- Two-panel axial: CT | PSMA PET, 18F-PSMA tracer
- acquired on GE Discovery 690
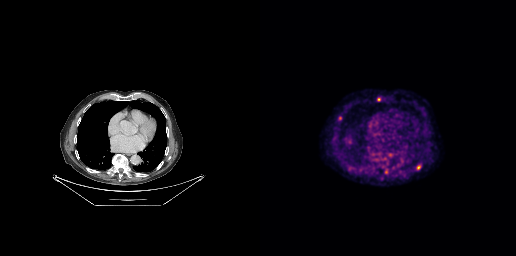
Findings: Coordinates are pixels of the whole 516×256 image, on the PET (right) panel. (showing 5 of 6 foci) PSMA-avid tumor lesion bounding boxes (x1, y1, x2, y2): x1=383 y1=160 x2=388 y2=165 / x1=377 y1=97 x2=380 y2=101 / x1=417 y1=165 x2=420 y2=169. Small PSMA-avid foci (2 to 4 PET voxels across) near (center x, center y): (340, 118) / (386, 172).